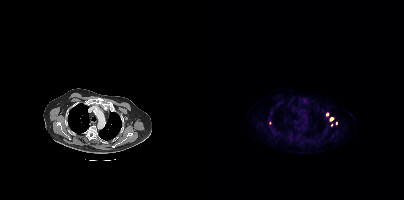
Findings: Coordinates are pixels of the whole 404×200 image, on the PET (right) panel. (showing 3 of 5 foci) Small PSMA-avid foci (2 to 4 PET voxels across) near (center x, center y): (331, 119), (327, 114), (331, 124).
Technique: Left: CT. Right: PSMA PET, same axial level, 18F-PSMA tracer. acquired on Siemens Biograph mCT Flow 20.